- Left: CT. Right: PSMA PET, same axial level, 18F-PSMA tracer
- acquired on Siemens Biograph mCT Flow 20
- PET matrix 200×200, 4.1 mm in-plane voxel size
- facial anatomy redacted by setting a rectangular region of the head to black
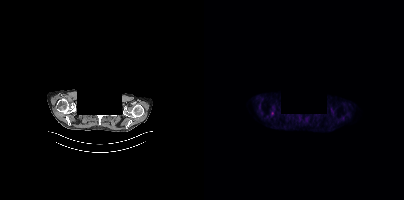
Findings: Coordinates are pixels of the whole 404×200 image, on the PET (right) panel. Small PSMA-avid focus (2 to 4 PET voxels across) near (center x, center y): (272, 113).